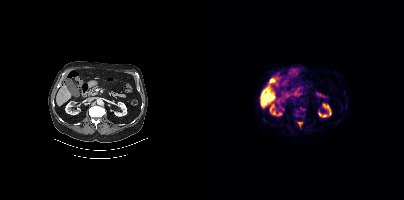
Coordinates are pixels of the whole 404×200 image, on the PET (right) panel. (showing 1 of 2 foci) PSMA-avid tumor lesion bounding box (x0, y0)-(x1, y1): (298, 122)-(302, 126). Paired axial CT (left) and PSMA PET (right), 18F-PSMA tracer. Slice 220 of 454. PET matrix 200×200, 4.1 mm in-plane voxel size.